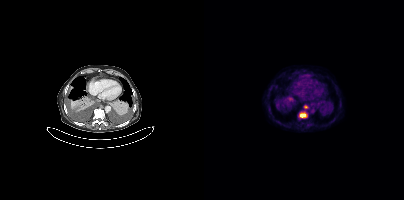
Coordinates are pixels of the whole 404×200 image, on the PET (right) panel. PSMA-avid tumor lesion bounding boxes (x1, y1, x2, y2): x1=300 y1=113 x2=305 y2=117 / x1=304 y1=105 x2=308 y2=108. Left: CT. Right: PSMA PET, same axial level, 18F-PSMA tracer. Acquired on Siemens Biograph mCT Flow 20. PET matrix 200×200, 4.1 mm in-plane voxel size.